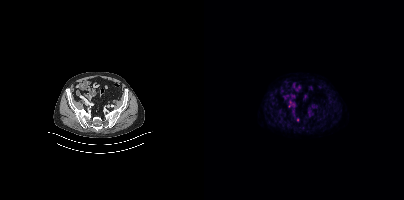
Only PSMA-avid lesion pieces thinner than 2 PET voxels on this slice (not listed).